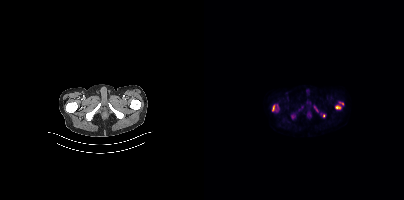
{"modality":"PSMA PET/CT","view":"axial","tracer":"18F-PSMA","image_size":[404,200],"boxes_on":"pet_panel","coord_format":"x0,y0,x1,y1","lesion_bboxes":[[335,105,341,109],[272,104,278,110],[291,114,295,119],[314,106,318,112],[339,102,343,104]],"small_foci_centers":[[323,115]]}